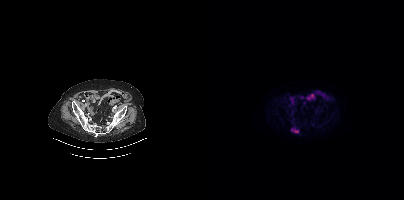
Technique: Paired axial CT (left) and PSMA PET (right), [18F]PSMA-1007 tracer. slice position z = -880 mm. PET matrix 200×200, 4.1 mm in-plane voxel size.
Findings: Coordinates are pixels of the whole 404×200 image, on the PET (right) panel. PSMA-avid tumor lesion bounding box (x0, y0)-(x1, y1): (291, 128)-(298, 132).